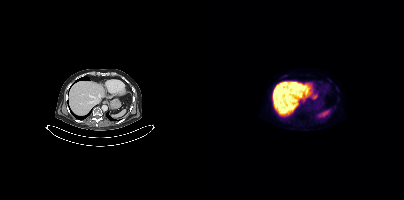
Paired axial CT (left) and PSMA PET (right), [18F]PSMA-1007 tracer. Acquired on Siemens Biograph mCT Flow 20. Slice position z = 134 mm. This slice has no annotated PSMA-avid lesion.